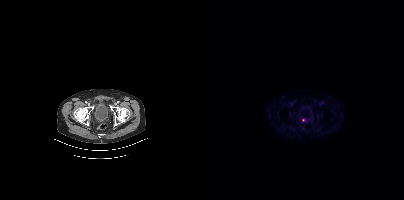
{"image_size":[404,200],"boxes_on":"pet_panel","coord_format":"x0,y0,x1,y1","lesion_bboxes":[[302,119,307,122]],"modality":"PSMA PET/CT","view":"axial","tracer":"18F"}